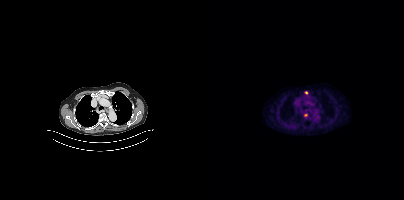
Coordinates are pixels of the whole 404×200 image, on the PET (right) panel. Small PSMA-avid foci (2 to 4 PET voxels across) near (center x, center y): (306, 92) (305, 115).